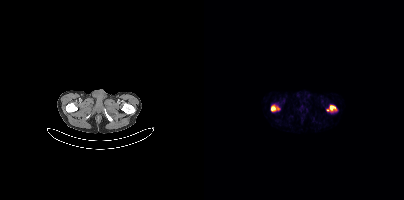
Coordinates are pixels of the whole 404×200 image, on the PET (right) panel. PSMA-avid tumor lesion bounding boxes (x1, y1, x2, y2): x1=271 y1=106 x2=279 y2=110; x1=330 y1=105 x2=336 y2=110. Small PSMA-avid focus (2 to 4 PET voxels across) near (center x, center y): (327, 109).